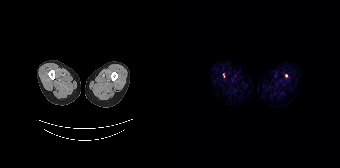
Findings: Coordinates are pixels of the whole 340×168 image, on the PET (right) panel. Small PSMA-avid foci (2 to 4 PET voxels across) near (center x, center y): (286, 75) / (223, 75).
Technique: Paired axial CT (left) and PSMA PET (right), 68Ga-PSMA tracer. acquired on Siemens Biograph 64-4R TruePoint. slice 14 of 195.